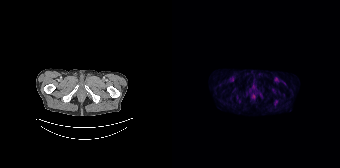
- Paired axial CT (left) and PSMA PET (right), [18F]PSMA-1007 tracer
Findings: No PSMA-avid tumor lesions on this slice.